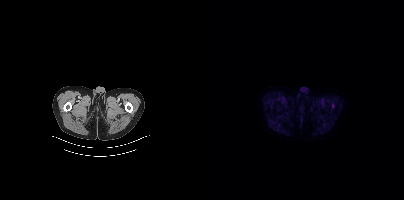
No PSMA-avid tumor lesions on this slice. Left: CT. Right: PSMA PET, same axial level, 18F tracer. Slice 32 of 413. PET matrix 200×200, 4.1 mm in-plane voxel size.